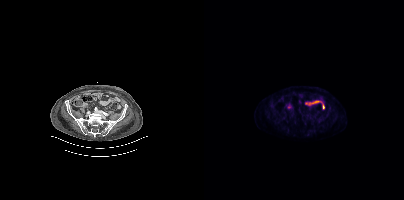
Left: CT. Right: PSMA PET, same axial level, [18F]PSMA-1007 tracer. PET matrix 200×200, 4.1 mm in-plane voxel size. This slice has no annotated PSMA-avid lesion.